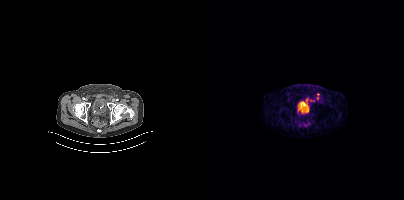
Coordinates are pixels of the whole 404×200 image, on the PET (right) panel. (showing 1 of 2 foci) Small PSMA-avid focus (2 to 4 PET voxels across) near (center x, center y): (306, 100). Paired axial CT (left) and PSMA PET (right), 68Ga tracer. Slice position z = -1418 mm. PET matrix 200×200, 4.1 mm in-plane voxel size.